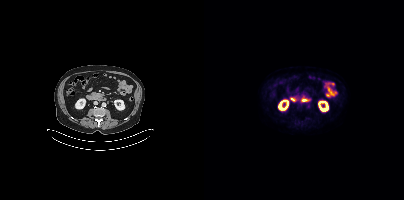
Negative for PSMA-avid disease on this slice.